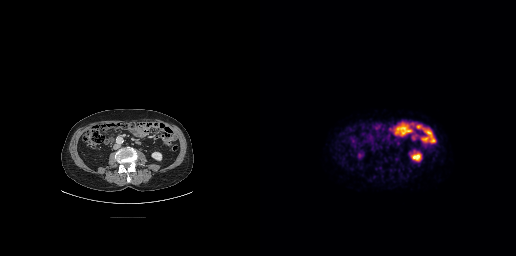
Findings: No tumor lesions annotated on this slice.
Technique: Paired axial CT (left) and PSMA PET (right), 18F tracer. slice 118 of 263. PET matrix 256×256, 2.7 mm in-plane voxel size.